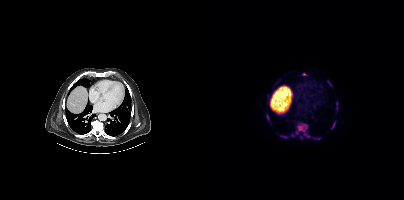
{"modality":"PSMA PET/CT","view":"axial","tracer":"[18F]PSMA-1007","image_size":[404,200],"boxes_on":"pet_panel","coord_format":"x0,y0,x1,y1","lesion_bboxes":[[295,123,309,137],[331,121,336,129],[336,101,338,105],[302,73,306,75],[266,114,268,120]],"small_foci_centers":[[330,84],[293,135],[301,137],[276,82]]}